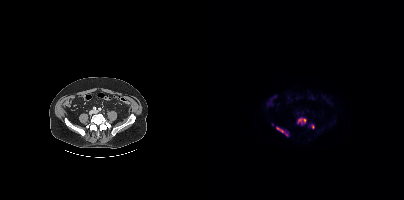
{"modality":"PSMA PET/CT","view":"axial","tracer":"18F","image_size":[404,200],"boxes_on":"pet_panel","coord_format":"x0,y0,x1,y1","lesion_bboxes":[[298,118,305,122],[276,127,284,132]],"small_foci_centers":[[272,124],[313,126],[286,134]]}